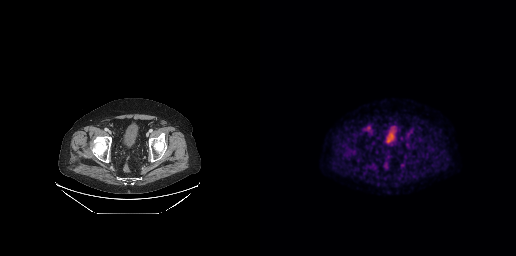
Coordinates are pixels of the whole 516×256 image, on the PET (right) panel. Small PSMA-avid focus (2 to 4 PET voxels across) near (center x, center y): (368, 128).